modality: PSMA PET/CT | tracer: [68Ga]Ga-PSMA-11 | view: axial | PET matrix: 168×168
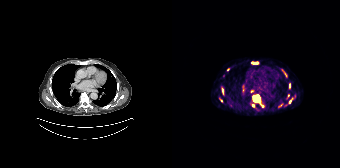
Coordinates are pixels of the whole 340×168 image, on the PET (right) panel. (showing 11 of 13 foci) PSMA-avid tumor lesion bounding boxes (x0, y0)-(x1, y1): (253, 95)-(259, 102) | (281, 69)-(287, 77) | (252, 62)-(258, 63) | (289, 98)-(292, 103) | (222, 88)-(223, 92). Small PSMA-avid foci (2 to 4 PET voxels across) near (center x, center y): (289, 85) | (253, 105) | (243, 90) | (288, 95) | (221, 100) | (262, 105).